- Paired axial CT (left) and PSMA PET (right), [18F]PSMA-1007 tracer
- slice position z = -816 mm
- PET matrix 256×256, 2.7 mm in-plane voxel size
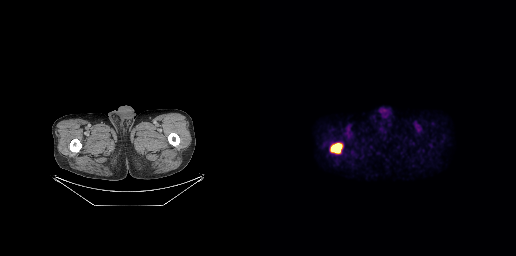
Findings: Coordinates are pixels of the whole 516×256 image, on the PET (right) panel. PSMA-avid tumor lesion bounding box (x0,y0,x1,y1): [330,142,343,154].